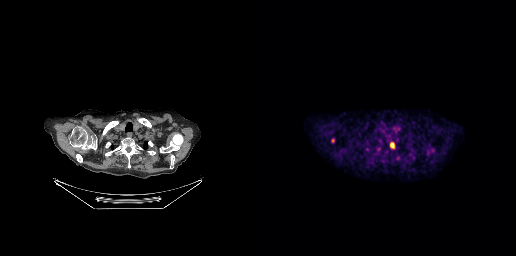
modality: PSMA PET/CT | tracer: 18F-PSMA | view: axial | PET matrix: 256×256
Coordinates are pixels of the whole 516×256 image, on the PET (right) panel. PSMA-avid tumor lesion bounding box (x0,y0,x1,y1): [390,142,394,148]. Small PSMA-avid focus (2 to 4 PET voxels across) near (center x, center y): (332, 140).